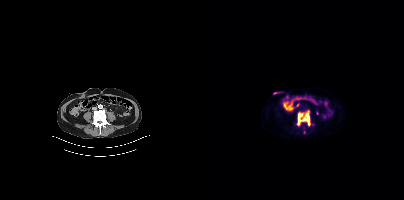
Paired axial CT (left) and PSMA PET (right), [18F]PSMA-1007 tracer. Acquired on Siemens Biograph mCT Flow 20. Slice position z = -682 mm. PET matrix 200×200, 4.1 mm in-plane voxel size. Coordinates are pixels of the whole 404×200 image, on the PET (right) panel. PSMA-avid tumor lesion bounding box (x0, y0)-(x1, y1): (297, 112)-(310, 125).